modality: PSMA PET/CT | tracer: 68Ga | view: axial
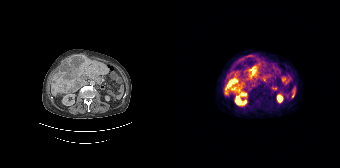
Coordinates are pixels of the whole 340×168 image, on the PET (right) panel. (showing 4 of 5 foci) PSMA-avid tumor lesion bounding boxes (x1, y1, x2, y2): x1=224 y1=78 x2=240 y2=94; x1=247 y1=67 x2=257 y2=79; x1=237 y1=70 x2=241 y2=73. Small PSMA-avid focus (2 to 4 PET voxels across) near (center x, center y): (264, 79).